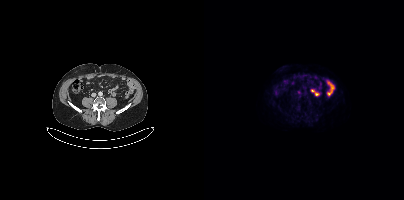
Coordinates are pixels of the whole 404×200 image, on the PET (right) panel. Small PSMA-avid focus (2 to 4 PET voxels across) near (center x, center y): (299, 92).